Two-panel axial: CT | PSMA PET, 18F-PSMA tracer. Slice position z = -1133 mm. PET matrix 200×200, 4.1 mm in-plane voxel size.
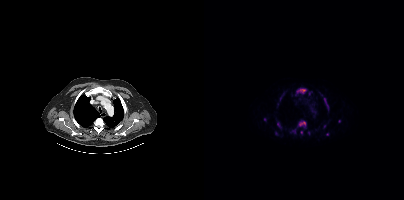
Coordinates are pixels of the whole 404×200 image, on the PET (right) panel. (showing 12 of 15 foci) PSMA-avid tumor lesion bounding boxes (x1, y1, x2, y2): x1=297 y1=120 x2=306 y2=127 | x1=296 y1=88 x2=306 y2=93 | x1=277 y1=122 x2=281 y2=128 | x1=290 y1=129 x2=296 y2=133 | x1=324 y1=98 x2=328 y2=108. Small PSMA-avid foci (2 to 4 PET voxels across) near (center x, center y): (301, 132) | (265, 119) | (276, 133) | (327, 134) | (339, 121) | (324, 126) | (308, 133).